modality: PSMA PET/CT | tracer: 18F | view: axial
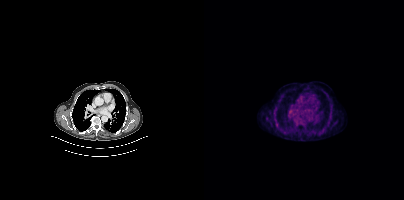
Negative for PSMA-avid disease on this slice.